The head region is masked for de-identification. Paired axial CT (left) and PSMA PET (right), 18F-PSMA tracer. Slice position z = -975 mm.
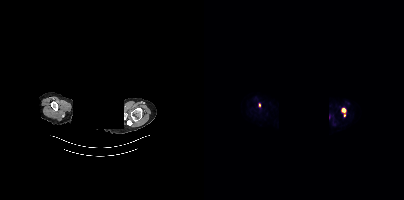
Coordinates are pixels of the whole 404×200 image, on the PET (right) panel. PSMA-avid tumor lesion bounding boxes:
| # | x0 | y0 | x1 | y1 |
|---|---|---|---|---|
| 1 | 341 | 108 | 346 | 116 |
Small PSMA-avid focus (2 to 4 PET voxels across) near (center x, center y): (259, 104).